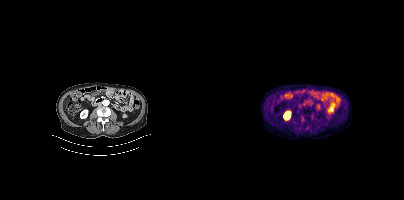
Technique: Left: CT. Right: PSMA PET, same axial level, 18F-PSMA tracer. slice position z = -1240 mm.
Findings: No tumor lesions annotated on this slice.